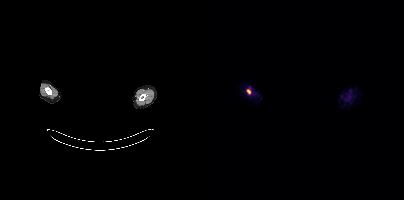
{"modality":"PSMA PET/CT","view":"axial","tracer":"[18F]PSMA-1007","image_size":[404,200],"boxes_on":"pet_panel","coord_format":"x0,y0,x1,y1","lesion_bboxes":[[247,89,250,93]],"de-identification":"rectangular block over head set to black"}